Left: CT. Right: PSMA PET, same axial level, [18F]PSMA-1007 tracer. Acquired on Siemens Biograph mCT Flow 20. Slice 190 of 427. PET matrix 200×200, 4.1 mm in-plane voxel size.
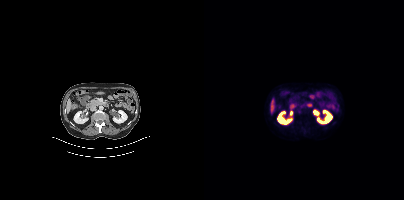
Negative for PSMA-avid disease on this slice.